Technique: Left: CT. Right: PSMA PET, same axial level, 18F tracer. acquired on Siemens Biograph mCT Flow 20. slice position z = -956 mm.
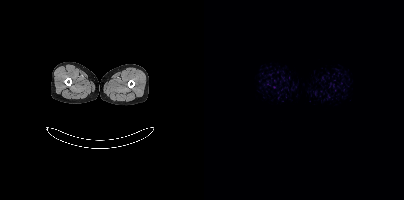
Findings: No tumor lesions annotated on this slice.